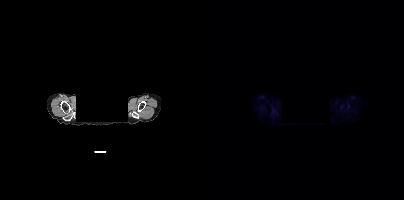
Findings: No tumor lesions annotated on this slice.
Technique: Left: CT. Right: PSMA PET, same axial level, 18F tracer. slice position z = -233 mm. PET matrix 200×200, 4.1 mm in-plane voxel size.
Note: A rectangular block over the head has been blanked out for de-identification.